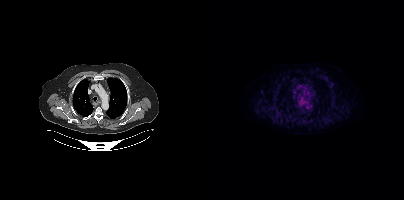
{"image_size":[404,200],"boxes_on":"pet_panel","coord_format":"x0,y0,x1,y1","psma_avid_lesions":false,"modality":"PSMA PET/CT","view":"axial","tracer":"18F"}